Paired axial CT (left) and PSMA PET (right), [68Ga]Ga-PSMA-11 tracer.
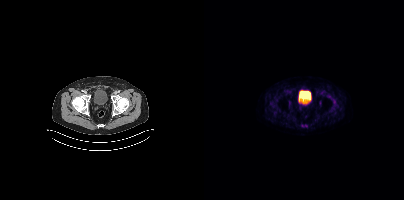
Only PSMA-avid lesion pieces thinner than 2 PET voxels on this slice (not listed).